Technique: Paired axial CT (left) and PSMA PET (right), 18F tracer. slice position z = -996 mm. PET matrix 200×200, 4.1 mm in-plane voxel size.
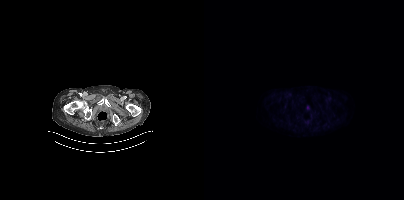
Findings: This slice has no annotated PSMA-avid lesion.